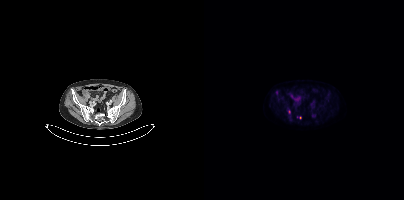
modality: PSMA PET/CT | tracer: [18F]PSMA-1007 | view: axial
Coordinates are pixels of the whole 404×200 image, on the PET (right) panel. Small PSMA-avid foci (2 to 4 PET voxels across) near (center x, center y): (289, 111); (300, 117).